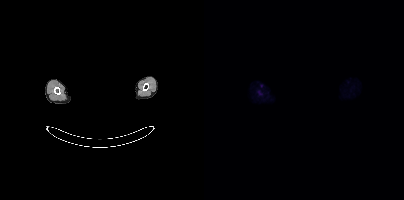
{"image_size":[404,200],"boxes_on":"pet_panel","coord_format":"x0,y0,x1,y1","psma_avid_lesions":false,"modality":"PSMA PET/CT","view":"axial","tracer":"[18F]PSMA-1007","de-identification":"head region blacked out before release"}